modality: PSMA PET/CT | tracer: [18F]PSMA-1007 | view: axial
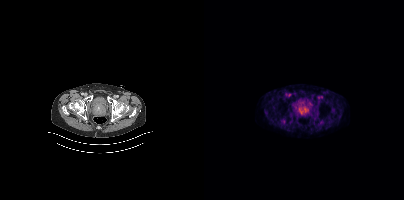
Coordinates are pixels of the whole 404×200 image, on the PET (right) panel. PSMA-avid tumor lesion bounding box (x1, y1, x2, y2): x1=297 y1=104 x2=309 y2=116.